modality: PSMA PET/CT | tracer: 18F | view: axial
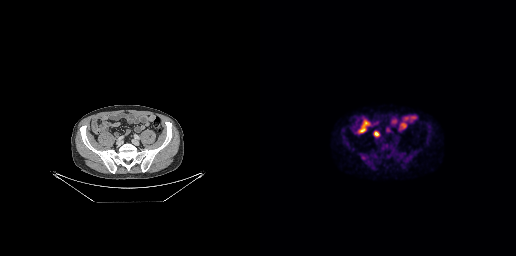
Coordinates are pixels of the whole 516×256 image, on the PET (right) panel. Small PSMA-avid focus (2 to 4 PET voxels across) near (center x, center y): (363, 157).